- the face region was removed for patient privacy by blanking a rectangle over the head
- Left: CT. Right: PSMA PET, same axial level, 18F-PSMA tracer
- acquired on GE Discovery 690
- slice position z = -65 mm
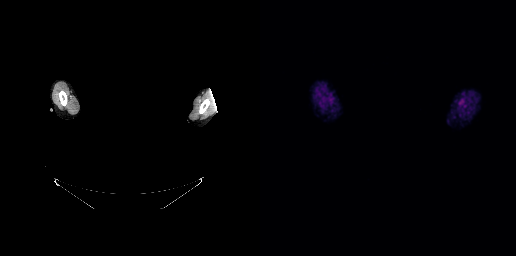
Findings: Negative for PSMA-avid disease on this slice.